Left: CT. Right: PSMA PET, same axial level, [18F]PSMA-1007 tracer. Slice position z = -214 mm. PET matrix 200×200, 4.1 mm in-plane voxel size.
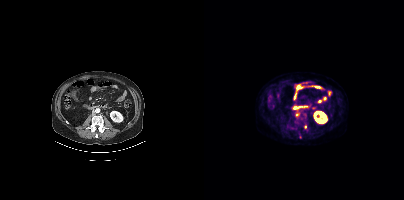
Coordinates are pixels of the whole 404×200 image, on the PET (right) panel. Small PSMA-avid foci (2 to 4 PET voxels across) near (center x, center y): (296, 114); (300, 136); (305, 127).